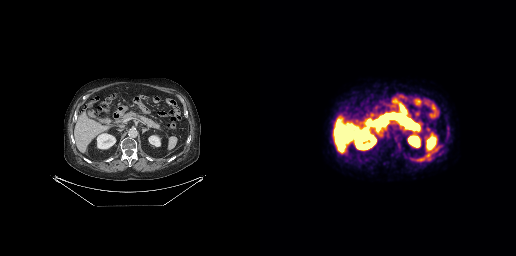
Negative for PSMA-avid disease on this slice. Left: CT. Right: PSMA PET, same axial level, [18F]PSMA-1007 tracer.